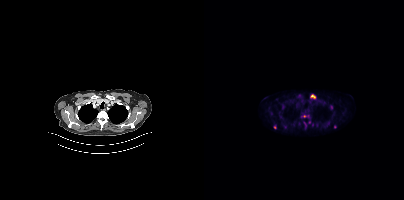
- Left: CT. Right: PSMA PET, same axial level, [18F]PSMA-1007 tracer
- slice position z = -988 mm
- PET matrix 200×200, 4.1 mm in-plane voxel size
Findings: Coordinates are pixels of the whole 404×200 image, on the PET (right) panel. (showing 5 of 6 foci) PSMA-avid tumor lesion bounding box (x0, y0)-(x1, y1): (311, 95)-(315, 98). Small PSMA-avid foci (2 to 4 PET voxels across) near (center x, center y): (331, 107); (274, 127); (304, 116); (335, 126).